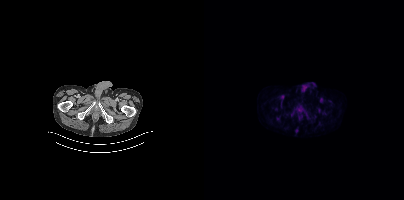
This slice has no annotated PSMA-avid lesion.